modality: PSMA PET/CT | tracer: [18F]PSMA-1007 | view: axial | PET matrix: 200×200
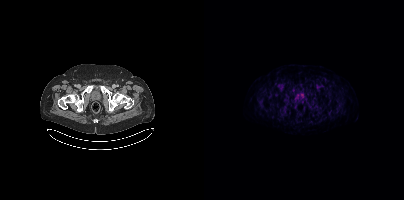
No tumor lesions annotated on this slice.